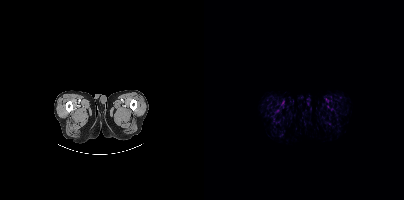
Findings: Negative for PSMA-avid disease on this slice.
Technique: Left: CT. Right: PSMA PET, same axial level, 18F-PSMA tracer.